Left: CT. Right: PSMA PET, same axial level, 18F tracer. Acquired on GE Discovery 690.
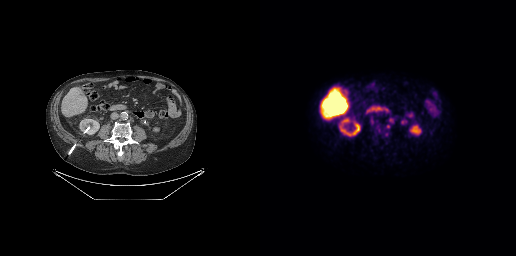
Coordinates are pixels of the whole 516×256 image, on the PET (right) panel. PSMA-avid tumor lesion bounding boxes (partial; 1 more focus not listed):
| # | x0 | y0 | x1 | y1 |
|---|---|---|---|---|
| 1 | 389 | 118 | 393 | 122 |
Small PSMA-avid foci (2 to 4 PET voxels across) near (center x, center y): (387, 126); (386, 134).